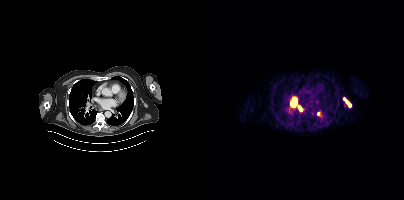
modality: PSMA PET/CT | tracer: 68Ga | view: axial | PET matrix: 200×200
Coordinates are pixels of the whole 404×200 image, on the PET (right) panel. PSMA-avid tumor lesion bounding boxes (x1, y1, x2, y2): x1=291 y1=98 x2=296 y2=106 / x1=343 y1=98 x2=351 y2=106 / x1=298 y1=106 x2=301 y2=110. Small PSMA-avid foci (2 to 4 PET voxels across) near (center x, center y): (318, 114) / (289, 110).